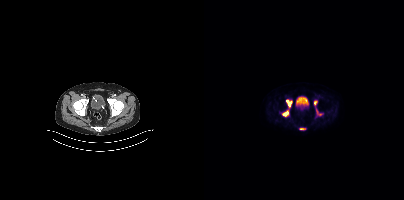
{"image_size":[404,200],"boxes_on":"pet_panel","coord_format":"x0,y0,x1,y1","lesion_bboxes":[[286,99,292,107],[282,110,288,116],[316,108,322,115],[314,100,317,106],[299,128,305,129]],"modality":"PSMA PET/CT","view":"axial","tracer":"18F"}